- Two-panel axial: CT | PSMA PET, [18F]PSMA-1007 tracer
- slice position z = 4 mm
- PET matrix 200×200, 4.1 mm in-plane voxel size
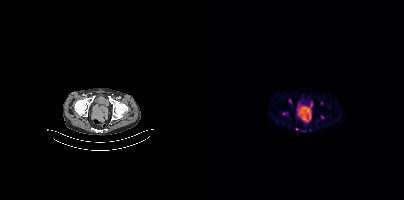
Findings: Coordinates are pixels of the whole 404×200 image, on the PET (right) panel. (showing 2 of 3 foci) Small PSMA-avid foci (2 to 4 PET voxels across) near (center x, center y): (289, 100) (296, 128).